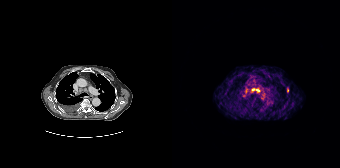
Technique: Left: CT. Right: PSMA PET, same axial level, 68Ga-PSMA tracer. slice 151 of 195.
Findings: Coordinates are pixels of the whole 340×168 image, on the PET (right) panel. PSMA-avid tumor lesion bounding boxes (x0,y0,x1,y1): [251,88,260,92]; [287,87,289,92].